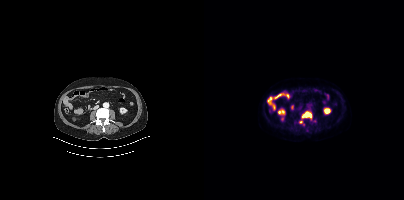
Coordinates are pixels of the whole 404×200 image, on the PET (right) panel. PSMA-avid tumor lesion bounding boxes (x0,y0,x1,y1): [302,111,311,117] [300,121,304,126] [312,119,316,122].